- Two-panel axial: CT | PSMA PET, 18F tracer
- acquired on Siemens Biograph mCT Flow 20
- slice position z = -1410 mm
- PET matrix 200×200, 4.1 mm in-plane voxel size
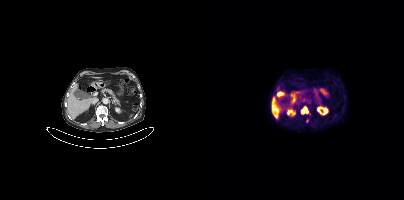
Findings: Coordinates are pixels of the whole 404×200 image, on the PET (right) panel. (showing 1 of 2 foci) PSMA-avid tumor lesion bounding box (x0, y0)-(x1, y1): (301, 107)-(308, 114).